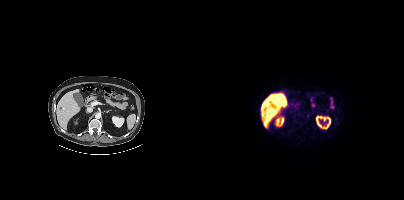
Paired axial CT (left) and PSMA PET (right), 18F-PSMA tracer. PET matrix 200×200, 4.1 mm in-plane voxel size. No tumor lesions annotated on this slice.